- Two-panel axial: CT | PSMA PET, 68Ga-PSMA tracer
- slice 136 of 195
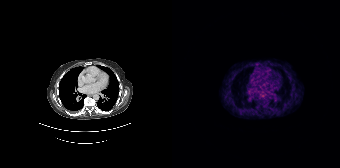
Findings: This slice has no annotated PSMA-avid lesion.